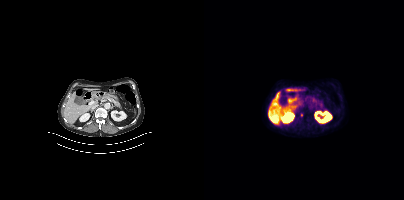
{"modality":"PSMA PET/CT","view":"axial","tracer":"18F-PSMA","image_size":[404,200],"boxes_on":"pet_panel","coord_format":"x0,y0,x1,y1","lesion_bboxes":[],"small_foci_centers":[[301,115]]}